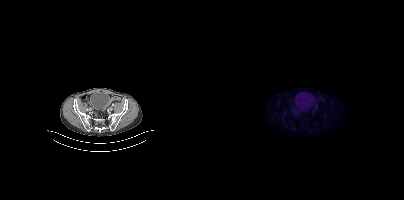
No PSMA-avid tumor lesions on this slice.